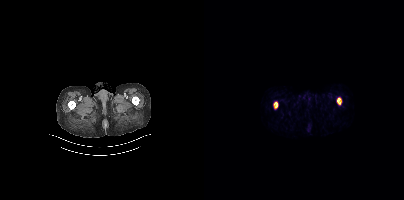
{"modality":"PSMA PET/CT","view":"axial","tracer":"[68Ga]Ga-PSMA-11","image_size":[404,200],"boxes_on":"pet_panel","coord_format":"x0,y0,x1,y1","psma_avid_lesions":false}